Paired axial CT (left) and PSMA PET (right), [18F]PSMA-1007 tracer. Acquired on Siemens Biograph mCT Flow 20. PET matrix 200×200, 4.1 mm in-plane voxel size.
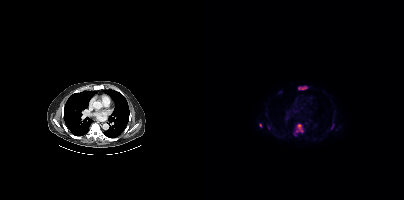
Coordinates are pixels of the whole 404×200 image, on the PET (right) panel. PSMA-avid tumor lesion bounding boxes:
| # | x0 | y0 | x1 | y1 |
|---|---|---|---|---|
| 1 | 296 | 124 | 303 | 132 |
| 2 | 298 | 86 | 307 | 89 |
| 3 | 259 | 123 | 261 | 127 |
| 4 | 332 | 124 | 333 | 128 |